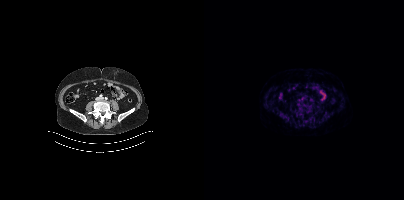
Findings: This slice has no annotated PSMA-avid lesion.
- Paired axial CT (left) and PSMA PET (right), 18F tracer
- slice 149 of 433